- Two-panel axial: CT | PSMA PET, 18F-PSMA tracer
- acquired on Siemens Biograph mCT Flow 20
- PET matrix 200×200, 4.1 mm in-plane voxel size
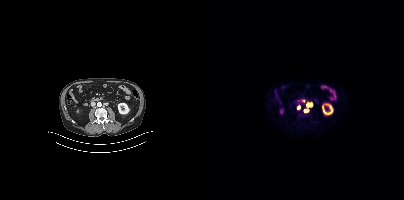
Findings: Coordinates are pixels of the whole 404×200 image, on the PET (right) panel. PSMA-avid tumor lesion bounding box (x0, y0)-(x1, y1): (307, 103)-(312, 106). Small PSMA-avid foci (2 to 4 PET voxels across) near (center x, center y): (306, 110); (298, 107).